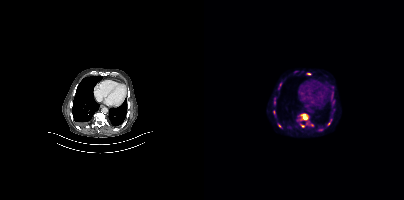
Left: CT. Right: PSMA PET, same axial level, [18F]PSMA-1007 tracer. PET matrix 200×200, 4.1 mm in-plane voxel size. Coordinates are pixels of the whole 404×200 image, on the PET (right) panel. (showing 7 of 10 foci) PSMA-avid tumor lesion bounding boxes (x0,y0,x1,y1): [297,113,313,127]; [327,119,331,125]; [279,82,281,86]. Small PSMA-avid foci (2 to 4 PET voxels across) near (center x, center y): (308, 74); (279, 125); (332, 87); (274, 102).